Technique: Paired axial CT (left) and PSMA PET (right), 18F-PSMA tracer. slice position z = -1825 mm. PET matrix 200×200, 4.1 mm in-plane voxel size.
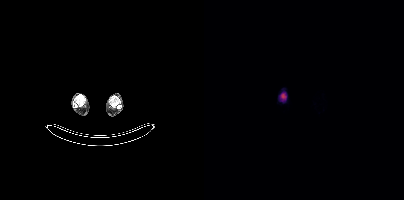
Findings: Coordinates are pixels of the whole 404×200 image, on the PET (right) panel. PSMA-avid tumor lesion bounding box (x0, y0)-(x1, y1): (281, 93)-(285, 98).